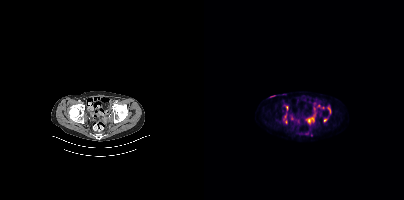
Coordinates are pixels of the whole 404×200 image, on the PET (right) panel. (showing 5 of 6 foci) PSMA-avid tumor lesion bounding boxes (x0, y0)-(x1, y1): (283, 113)-(287, 123); (285, 105)-(288, 110). Small PSMA-avid foci (2 to 4 PET voxels across) near (center x, center y): (309, 120); (325, 120); (312, 118).
modality: PSMA PET/CT | tracer: [18F]PSMA-1007 | view: axial